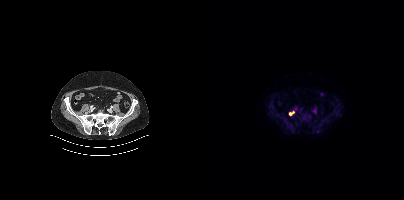
Findings: Coordinates are pixels of the whole 404×200 image, on the PET (right) panel. PSMA-avid tumor lesion bounding box (x0, y0)-(x1, y1): (289, 111)-(294, 115).
- Left: CT. Right: PSMA PET, same axial level, [18F]PSMA-1007 tracer
- acquired on Siemens Biograph mCT Flow 20
- slice position z = -807 mm